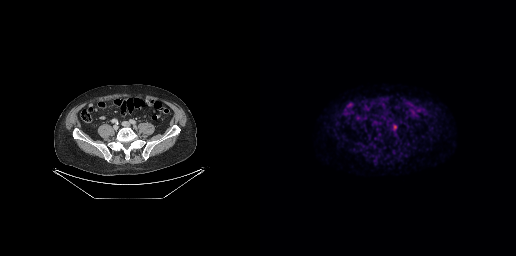
Two-panel axial: CT | PSMA PET, 18F-PSMA tracer. Acquired on GE Discovery 690. Slice 129 of 299. PET matrix 256×256, 2.7 mm in-plane voxel size. Coordinates are pixels of the whole 516×256 image, on the PET (right) panel. PSMA-avid tumor lesion bounding box (x1, y1, x2, y2): x1=393 y1=124 x2=397 y2=129.